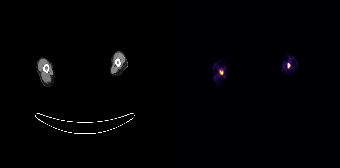
{"modality":"PSMA PET/CT","view":"axial","tracer":"68Ga-PSMA","image_size":[340,168],"boxes_on":"pet_panel","coord_format":"x0,y0,x1,y1","lesion_bboxes":[],"small_foci_centers":[[288,64],[221,72]],"deidentification":"head region blanked (face removed)"}